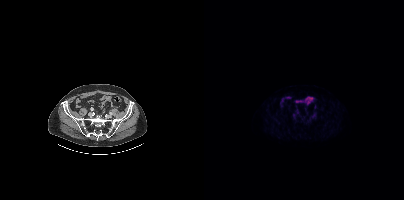
No tumor lesions annotated on this slice. Paired axial CT (left) and PSMA PET (right), 18F tracer. Slice 91 of 423.